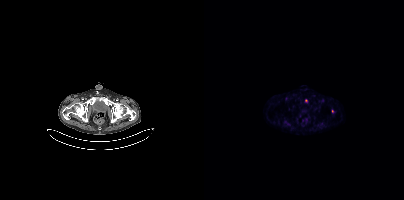
{"image_size":[404,200],"boxes_on":"pet_panel","coord_format":"x0,y0,x1,y1","lesion_bboxes":[],"small_foci_centers":[[332,111],[305,100]],"modality":"PSMA PET/CT","view":"axial","tracer":"[18F]PSMA-1007"}